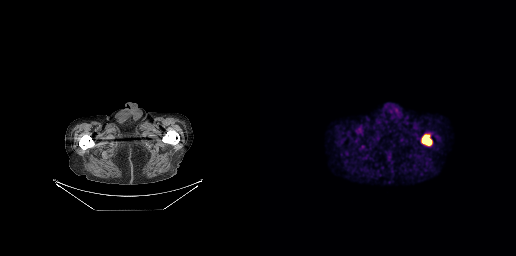
{"image_size":[516,256],"boxes_on":"pet_panel","coord_format":"x0,y0,x1,y1","lesion_bboxes":[[422,134,431,145]],"modality":"PSMA PET/CT","view":"axial","tracer":"18F"}